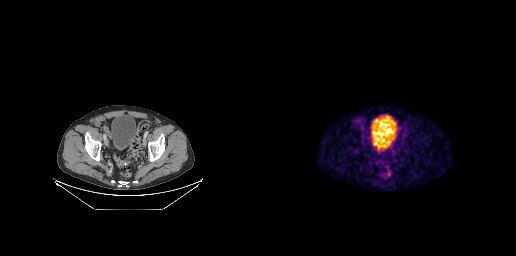
modality: PSMA PET/CT | tracer: [68Ga]Ga-PSMA-11 | view: axial
No tumor lesions annotated on this slice.